Technique: Left: CT. Right: PSMA PET, same axial level, 68Ga-PSMA tracer. acquired on Siemens Biograph 64-4R TruePoint. slice 20 of 195.
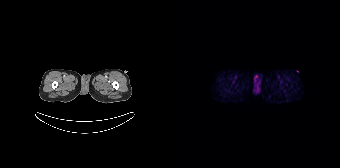
Findings: No tumor lesions annotated on this slice.